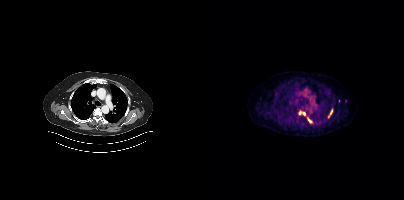
{"modality":"PSMA PET/CT","view":"axial","tracer":"18F","image_size":[404,200],"boxes_on":"pet_panel","coord_format":"x0,y0,x1,y1","partial":true,"lesion_bboxes":[[298,110,305,115],[328,109,332,117],[307,117,312,123]],"small_foci_centers":[[339,100]]}